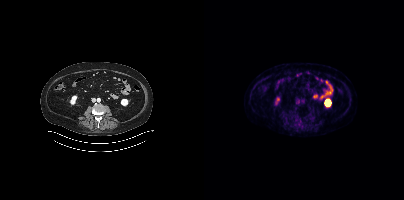
Left: CT. Right: PSMA PET, same axial level, 18F tracer. Acquired on Siemens Biograph mCT Flow 20. Slice position z = -1290 mm. PET matrix 200×200, 4.1 mm in-plane voxel size. No PSMA-avid tumor lesions on this slice.